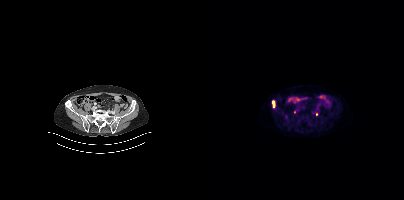
Coordinates are pixels of the whole 404×200 image, on the PET (right) panel. (showing 1 of 3 foci) PSMA-avid tumor lesion bounding box (x1, y1, x2, y2): x1=272 y1=101 x2=274 y2=107.